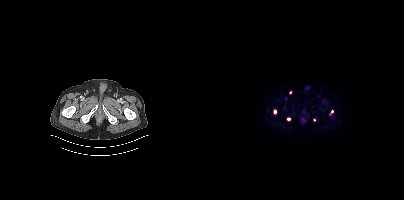
Paired axial CT (left) and PSMA PET (right), [18F]PSMA-1007 tracer. PET matrix 200×200, 4.1 mm in-plane voxel size.
Coordinates are pixels of the whole 404×200 image, on the PET (right) panel. PSMA-avid tumor lesion bounding boxes:
| # | x0 | y0 | x1 | y1 |
|---|---|---|---|---|
| 1 | 273 | 110 | 276 | 114 |
| 2 | 329 | 110 | 333 | 115 |
Small PSMA-avid foci (2 to 4 PET voxels across) near (center x, center y): (288, 119); (314, 119); (290, 92).